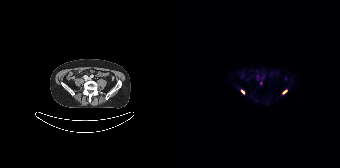
{"modality":"PSMA PET/CT","view":"axial","tracer":"18F-PSMA","image_size":[340,168],"boxes_on":"pet_panel","coord_format":"x0,y0,x1,y1","lesion_bboxes":[[241,90,245,94]],"small_foci_centers":[[284,91]]}